Technique: Left: CT. Right: PSMA PET, same axial level, 18F-PSMA tracer. acquired on Siemens Biograph mCT Flow 20. slice 176 of 387. PET matrix 200×200, 4.1 mm in-plane voxel size.
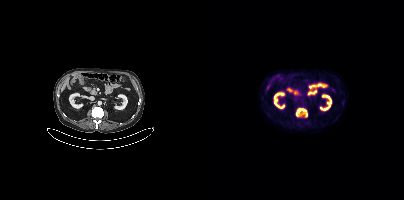
Findings: Coordinates are pixels of the whole 404×200 image, on the PET (right) panel. (showing 1 of 2 foci) PSMA-avid tumor lesion bounding box (x1, y1, x2, y2): x1=296 y1=108 x2=307 y2=116.